Paired axial CT (left) and PSMA PET (right), 18F tracer. PET matrix 200×200, 4.1 mm in-plane voxel size.
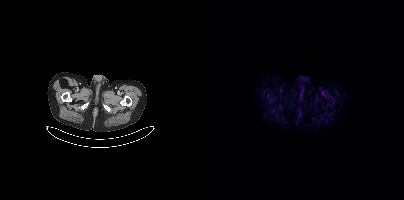
This slice has no annotated PSMA-avid lesion.